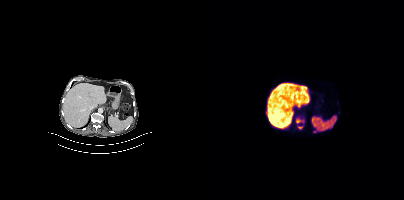
Coordinates are pixels of the whole 404×200 image, on the PET (right) panel. PSMA-avid tumor lesion bounding boxes (x0, y0)-(x1, y1): (296, 119)-(300, 122) | (298, 127)-(302, 128). Small PSMA-avid focus (2 to 4 PET voxels across) near (center x, center y): (314, 131).